Left: CT. Right: PSMA PET, same axial level, [18F]PSMA-1007 tracer. Acquired on Siemens Biograph mCT Flow 20. Slice 209 of 405. PET matrix 200×200, 4.1 mm in-plane voxel size.
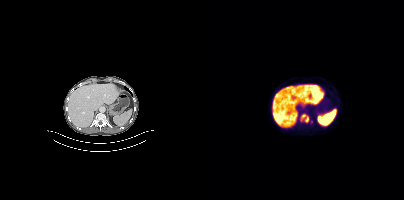
Coordinates are pixels of the whole 404×200 image, on the PET (right) panel. PSMA-avid tumor lesion bounding boxes:
| # | x0 | y0 | x1 | y1 |
|---|---|---|---|---|
| 1 | 300 | 113 | 309 | 122 |
Small PSMA-avid focus (2 to 4 PET voxels across) near (center x, center y): (311, 121).